Technique: Paired axial CT (left) and PSMA PET (right), [18F]PSMA-1007 tracer. slice 302 of 395.
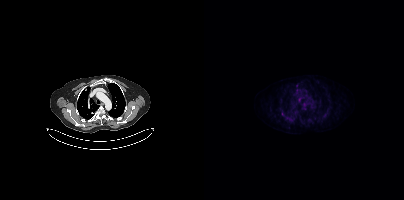
Findings: Coordinates are pixels of the whole 404×200 image, on the PET (right) panel. Small PSMA-avid focus (2 to 4 PET voxels across) near (center x, center y): (299, 99).